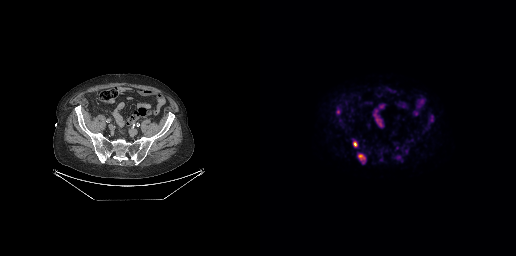
Findings: Coordinates are pixels of the whole 516×256 image, on the PET (right) panel. PSMA-avid tumor lesion bounding boxes (x1, y1, x2, y2): x1=358 y1=154 x2=365 y2=160 | x1=336 y1=108 x2=340 y2=114 | x1=430 y1=115 x2=433 y2=121 | x1=353 y1=141 x2=357 y2=146. Small PSMA-avid focus (2 to 4 PET voxels across) near (center x, center y): (398, 157).
- Paired axial CT (left) and PSMA PET (right), 18F tracer
- acquired on GE Discovery 690
- slice position z = -638 mm